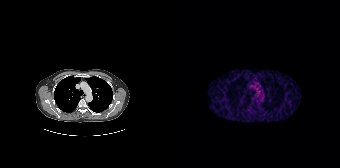
Coordinates are pixels of the whole 340×168 image, on the PET (right) panel. Small PSMA-avid focus (2 to 4 PET voxels across) near (center x, center y): (258, 101).